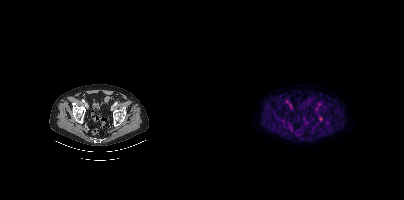
Technique: Paired axial CT (left) and PSMA PET (right), [18F]PSMA-1007 tracer.
Findings: No tumor lesions annotated on this slice.